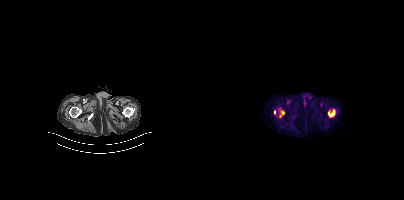
- Paired axial CT (left) and PSMA PET (right), 18F tracer
- slice 21 of 367
- PET matrix 200×200, 4.1 mm in-plane voxel size
Findings: Coordinates are pixels of the whole 404×200 image, on the PET (right) panel. (showing 2 of 4 foci) PSMA-avid tumor lesion bounding boxes (x0, y0)-(x1, y1): (279, 111)-(284, 117); (274, 110)-(275, 114).